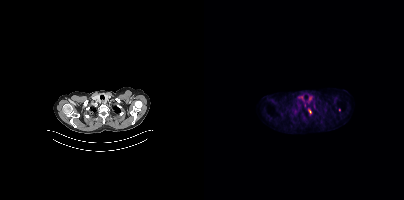
Coordinates are pixels of the whole 404×200 image, on the PET (right) panel. PSMA-avid tumor lesion bounding box (x0, y0)-(x1, y1): (308, 109)-(311, 114). Small PSMA-avid focus (2 to 4 PET voxels across) near (center x, center y): (339, 109).